Two-panel axial: CT | PSMA PET, 18F-PSMA tracer. PET matrix 168×168, 4.1 mm in-plane voxel size. The face region was removed for patient privacy by blanking a rectangle over the head.
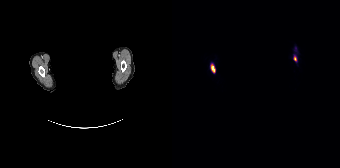
Coordinates are pixels of the whole 340×168 image, on the PET (right) panel. PSMA-avid tumor lesion bounding boxes:
| # | x0 | y0 | x1 | y1 |
|---|---|---|---|---|
| 1 | 210 | 63 | 215 | 73 |
| 2 | 294 | 56 | 296 | 61 |
Small PSMA-avid focus (2 to 4 PET voxels across) near (center x, center y): (295, 48).